Technique: Two-panel axial: CT | PSMA PET, [18F]PSMA-1007 tracer.
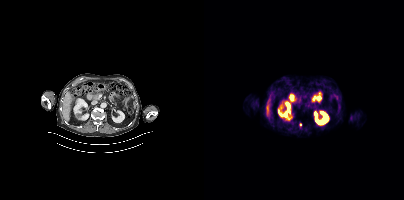
Findings: Coordinates are pixels of the whole 404×200 image, on the PET (right) panel. Small PSMA-avid focus (2 to 4 PET voxels across) near (center x, center y): (300, 124).